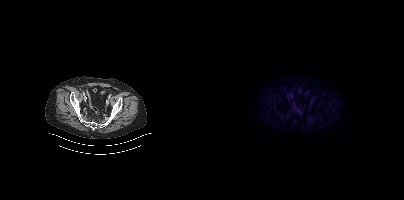
Negative for PSMA-avid disease on this slice. Paired axial CT (left) and PSMA PET (right), 18F tracer. Slice 100 of 413. PET matrix 200×200, 4.1 mm in-plane voxel size.